Left: CT. Right: PSMA PET, same axial level, 18F-PSMA tracer. PET matrix 200×200, 4.1 mm in-plane voxel size.
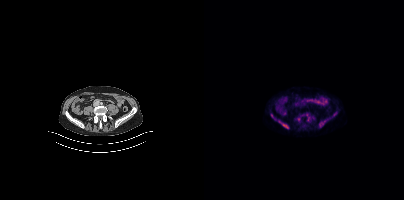
Coordinates are pixels of the whole 404×200 image, on the PET (right) panel. (showing 4 of 5 foci) PSMA-avid tumor lesion bounding boxes (x0, y0)-(x1, y1): (319, 120)-(326, 127); (278, 121)-(288, 128). Small PSMA-avid foci (2 to 4 PET voxels across) near (center x, center y): (307, 115); (322, 103).